Technique: Paired axial CT (left) and PSMA PET (right), 18F-PSMA tracer. slice position z = -568 mm.
Note: Any black rectangle over the head is a privacy mask, not anatomy.
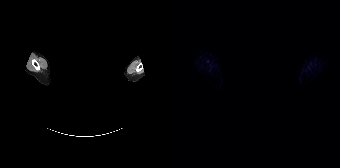
Findings: This slice has no annotated PSMA-avid lesion.